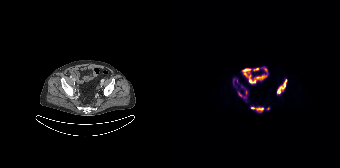
{"image_size":[340,168],"boxes_on":"pet_panel","coord_format":"x0,y0,x1,y1","lesion_bboxes":[[277,79,287,94],[251,106,263,112],[238,90,247,98]],"small_foci_centers":[[268,108],[233,80],[236,80],[241,86]],"modality":"PSMA PET/CT","view":"axial","tracer":"[18F]PSMA-1007"}